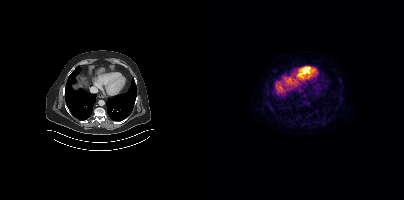
Coordinates are pixels of the whole 404×200 image, on the PET (right) panel. PSMA-avid tumor lesion bounding box (x1, y1, x2, y2): x1=339 y1=94 x2=342 y2=99. Left: CT. Right: PSMA PET, same axial level, [18F]PSMA-1007 tracer. Acquired on Siemens Biograph mCT Flow 20. PET matrix 200×200, 4.1 mm in-plane voxel size.